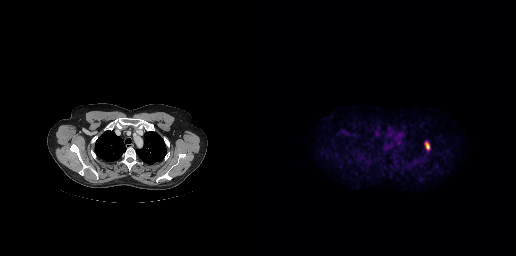
Coordinates are pixels of the whole 516×256 image, on the PET (right) panel. PSMA-avid tumor lesion bounding box (x1, y1, x2, y2): x1=425 y1=142 x2=429 y2=149. Two-panel axial: CT | PSMA PET, 18F tracer. Acquired on GE Discovery 690. PET matrix 256×256, 2.7 mm in-plane voxel size.